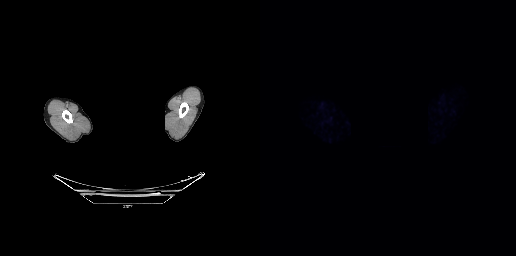
A rectangle over the head was blacked out to remove identifiable facial features.
No PSMA-avid tumor lesions on this slice.